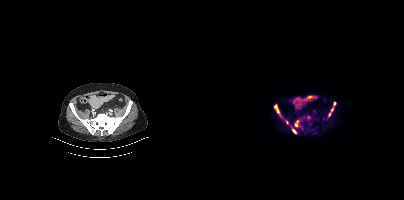
{"modality":"PSMA PET/CT","view":"axial","tracer":"[18F]PSMA-1007","image_size":[404,200],"boxes_on":"pet_panel","coord_format":"x0,y0,x1,y1","lesion_bboxes":[[274,104,279,114],[295,120,298,126],[292,129,296,133]],"small_foci_centers":[[332,109],[334,103],[329,114],[286,122]]}